Left: CT. Right: PSMA PET, same axial level, 18F-PSMA tracer. Acquired on Siemens Biograph 64-4R TruePoint. PET matrix 168×168, 4.1 mm in-plane voxel size.
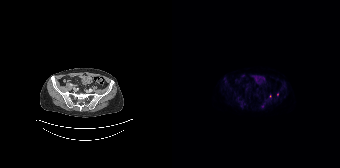
Coordinates are pixels of the whole 340×168 image, on the PET (right) panel. Small PSMA-avid foci (2 to 4 PET voxels across) near (center x, center y): (270, 96) / (277, 94).